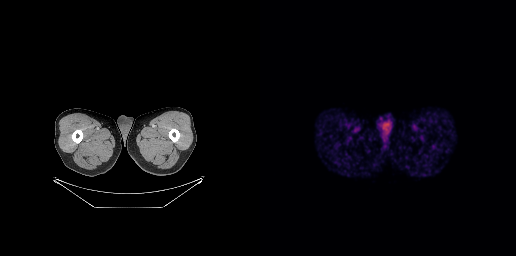
Technique: Left: CT. Right: PSMA PET, same axial level, 68Ga-PSMA tracer. PET matrix 256×256, 2.7 mm in-plane voxel size.
Findings: No tumor lesions annotated on this slice.